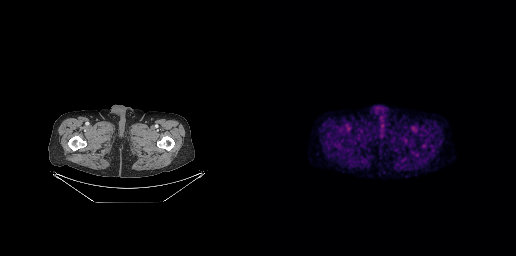
{"modality":"PSMA PET/CT","view":"axial","tracer":"18F","image_size":[516,256],"boxes_on":"pet_panel","coord_format":"x0,y0,x1,y1","psma_avid_lesions":false}